- Left: CT. Right: PSMA PET, same axial level, 18F tracer
- acquired on Siemens Biograph mCT Flow 20
- slice position z = -1120 mm
- PET matrix 200×200, 4.1 mm in-plane voxel size
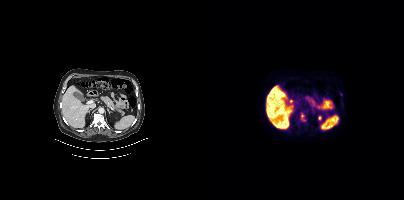
Findings: Coordinates are pixels of the whole 404×200 image, on the PET (right) panel. PSMA-avid tumor lesion bounding box (x0,y0,x1,y1): [301,114,304,118]. Small PSMA-avid foci (2 to 4 PET voxels across) near (center x, center y): (305, 120); (341, 94).